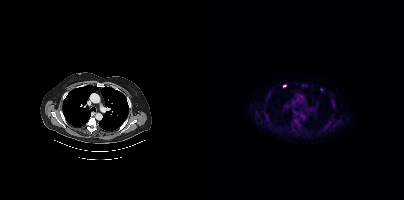
{"modality":"PSMA PET/CT","view":"axial","tracer":"18F","image_size":[404,200],"boxes_on":"pet_panel","coord_format":"x0,y0,x1,y1","partial":true,"lesion_bboxes":[],"small_foci_centers":[[284,85],[292,126]]}